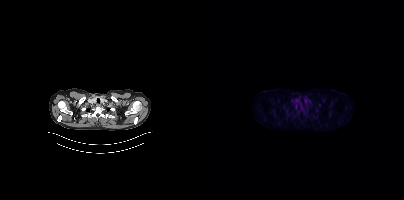
Findings: No PSMA-avid tumor lesions on this slice.
Technique: Paired axial CT (left) and PSMA PET (right), [18F]PSMA-1007 tracer. acquired on Siemens Biograph mCT Flow 20. PET matrix 200×200, 4.1 mm in-plane voxel size.